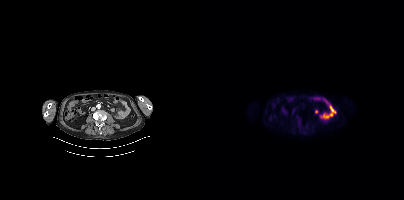
Paired axial CT (left) and PSMA PET (right), 18F tracer. PET matrix 200×200, 4.1 mm in-plane voxel size. No tumor lesions annotated on this slice.